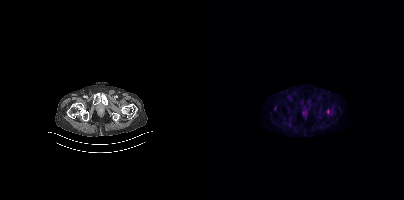
Only PSMA-avid lesion pieces thinner than 2 PET voxels on this slice (not listed).